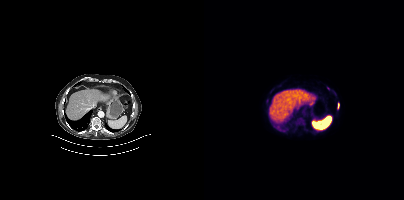
Coordinates are pixels of the whole 404×200 image, on the PET (right) panel. PSMA-avid tumor lesion bounding box (x1, y1, x2, y2): x1=338 y1=103 x2=339 y2=108. Small PSMA-avid focus (2 to 4 PET voxels across) near (center x, center y): (328, 88).